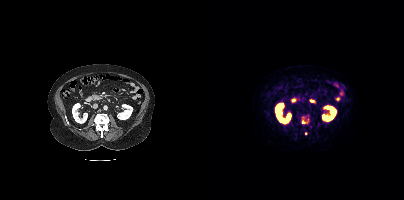
{"image_size":[404,200],"boxes_on":"pet_panel","coord_format":"x0,y0,x1,y1","partial":true,"lesion_bboxes":[[301,119,309,124]],"small_foci_centers":[[306,133]],"modality":"PSMA PET/CT","view":"axial","tracer":"[68Ga]Ga-PSMA-11"}